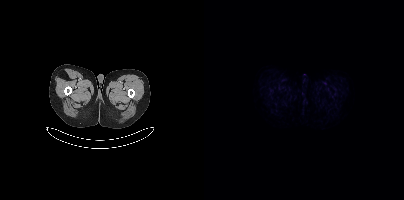
Technique: Left: CT. Right: PSMA PET, same axial level, 18F tracer. slice position z = -880 mm.
Findings: No tumor lesions annotated on this slice.